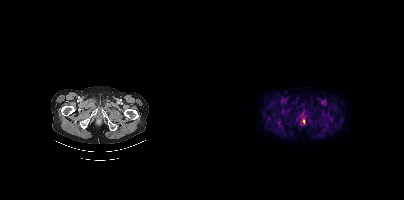
modality: PSMA PET/CT | tracer: 18F | view: axial
No tumor lesions annotated on this slice.